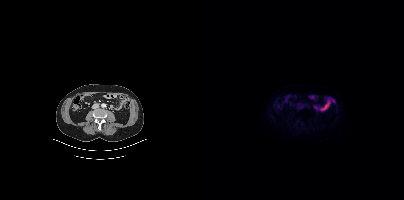
modality: PSMA PET/CT | tracer: 18F-PSMA | view: axial | PET matrix: 200×200
No PSMA-avid tumor lesions on this slice.